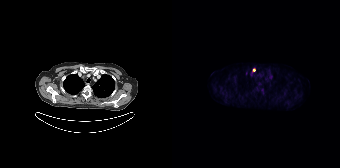
modality: PSMA PET/CT | tracer: [18F]PSMA-1007 | view: axial
Coordinates are pixels of the whole 340×168 image, on the PET (right) panel. Small PSMA-avid foci (2 to 4 PET voxels across) near (center x, center y): (254, 69); (259, 83).